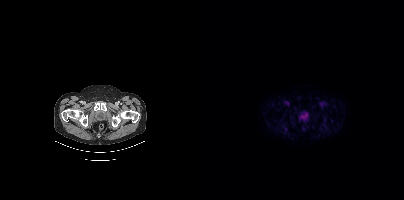
Findings: This slice has no annotated PSMA-avid lesion.
- Left: CT. Right: PSMA PET, same axial level, 18F tracer
- slice 64 of 417